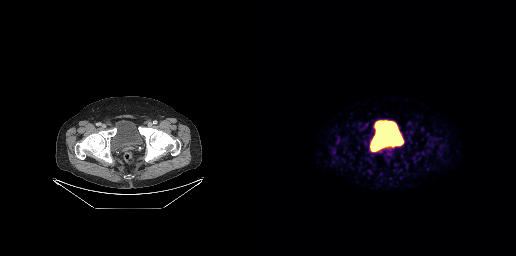
Findings: No tumor lesions annotated on this slice.
- Left: CT. Right: PSMA PET, same axial level, 68Ga-PSMA tracer